- privacy masking, with the pixels inside a rectangle set to black
- Two-panel axial: CT | PSMA PET, 18F tracer
- acquired on GE Discovery 690
- slice position z = -88 mm
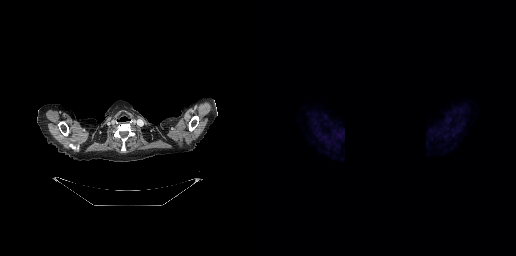
Findings: This slice has no annotated PSMA-avid lesion.